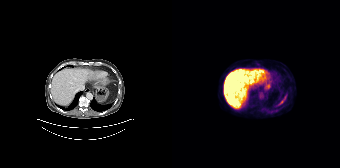
No tumor lesions annotated on this slice.
modality: PSMA PET/CT | tracer: 18F | view: axial | PET matrix: 168×168